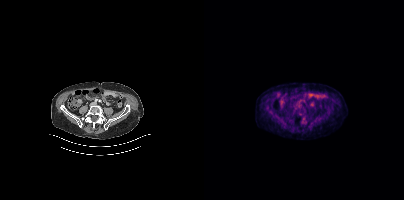
{"image_size":[404,200],"boxes_on":"pet_panel","coord_format":"x0,y0,x1,y1","psma_avid_lesions":false,"modality":"PSMA PET/CT","view":"axial","tracer":"[18F]PSMA-1007"}